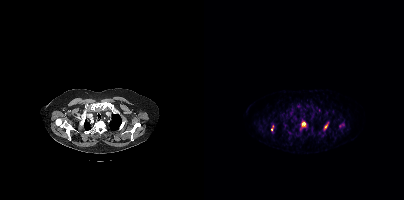
Findings: Coordinates are pixels of the whole 404×200 image, on the PET (right) panel. (showing 4 of 5 foci) PSMA-avid tumor lesion bounding boxes (x0,y0,x1,y1): [300,122,307,130], [323,122,328,130], [339,124,344,127], [271,125,273,130].
- Two-panel axial: CT | PSMA PET, 68Ga tracer
- acquired on Siemens Biograph mCT Flow 20
- PET matrix 200×200, 4.1 mm in-plane voxel size